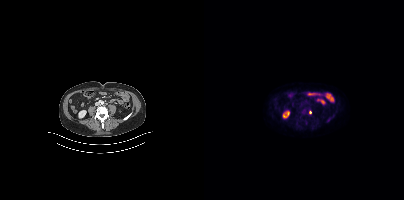
{"modality":"PSMA PET/CT","view":"axial","tracer":"18F","image_size":[404,200],"boxes_on":"pet_panel","coord_format":"x0,y0,x1,y1","partial":true,"lesion_bboxes":[]}